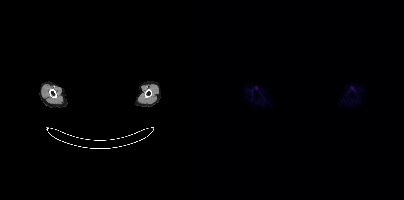
Paired axial CT (left) and PSMA PET (right), [18F]PSMA-1007 tracer. Acquired on Siemens Biograph mCT Flow 20. Slice 384 of 401. De-identified by setting a box covering the face to black before release. Negative for PSMA-avid disease on this slice.